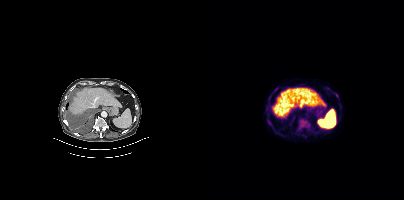
Coordinates are pixels of the whole 404×200 image, on the PET (right) panel. PSMA-avid tumor lesion bounding boxes:
| # | x0 | y0 | x1 | y1 |
|---|---|---|---|---|
| 1 | 299 | 119 | 308 | 128 |
| 2 | 268 | 120 | 271 | 124 |
| 3 | 268 | 96 | 270 | 101 |
| 4 | 274 | 88 | 278 | 91 |
Small PSMA-avid foci (2 to 4 PET voxels across) near (center x, center y): (327, 88); (336, 95).
Paired axial CT (left) and PSMA PET (right), [18F]PSMA-1007 tracer. Acquired on Siemens Biograph mCT Flow 20. Slice 251 of 452. PET matrix 200×200, 4.1 mm in-plane voxel size.